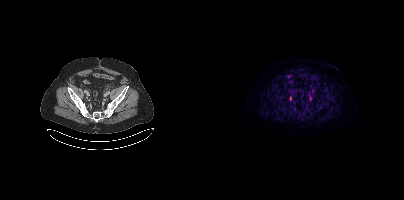
{"modality":"PSMA PET/CT","view":"axial","tracer":"18F-PSMA","image_size":[404,200],"boxes_on":"pet_panel","coord_format":"x0,y0,x1,y1","lesion_bboxes":[[309,97,312,101]],"small_foci_centers":[[290,98]]}